Paired axial CT (left) and PSMA PET (right), [18F]PSMA-1007 tracer. Acquired on Siemens Biograph mCT Flow 20. Slice 79 of 419.
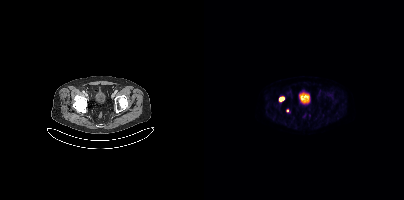
Coordinates are pixels of the whole 404×200 image, on the PET (right) panel. PSMA-avid tumor lesion bounding boxes (partial; 1 more focus not listed):
| # | x0 | y0 | x1 | y1 |
|---|---|---|---|---|
| 1 | 279 | 97 | 284 | 100 |